Technique: Two-panel axial: CT | PSMA PET, 68Ga tracer.
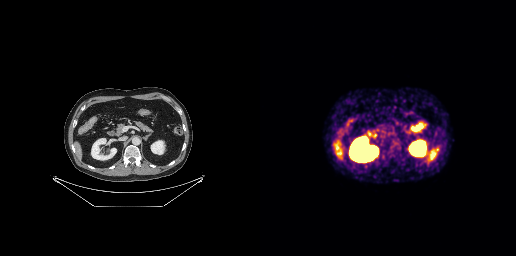
Findings: No tumor lesions annotated on this slice.